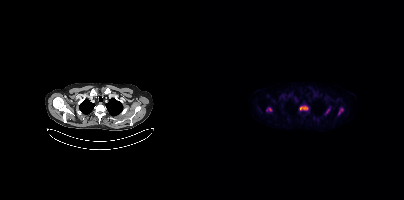
Paired axial CT (left) and PSMA PET (right), [18F]PSMA-1007 tracer. Acquired on Siemens Biograph mCT Flow 20. PET matrix 200×200, 4.1 mm in-plane voxel size.
Coordinates are pixels of the whole 404×200 image, on the PET (right) panel. PSMA-avid tumor lesion bounding boxes:
| # | x0 | y0 | x1 | y1 |
|---|---|---|---|---|
| 1 | 300 | 106 | 308 | 110 |
| 2 | 338 | 108 | 343 | 114 |
| 3 | 326 | 109 | 329 | 113 |
Small PSMA-avid focus (2 to 4 PET voxels across) near (center x, center y): (270, 109).